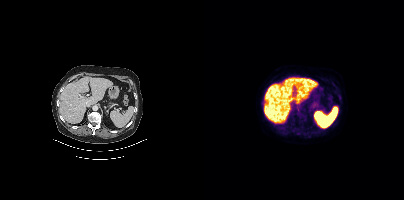
Technique: Left: CT. Right: PSMA PET, same axial level, 18F tracer. acquired on Siemens Biograph mCT Flow 20. slice position z = -516 mm.
Findings: This slice has no annotated PSMA-avid lesion.